Technique: Two-panel axial: CT | PSMA PET, 18F-PSMA tracer.
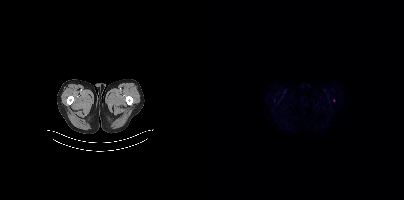
Findings: Only PSMA-avid lesion pieces thinner than 2 PET voxels on this slice (not listed).